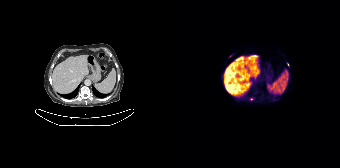
Coordinates are pixels of the whole 340×168 image, on the PET (right) panel. (showing 2 of 3 foci) Small PSMA-avid foci (2 to 4 PET voxels across) near (center x, center y): (251, 99), (287, 64).